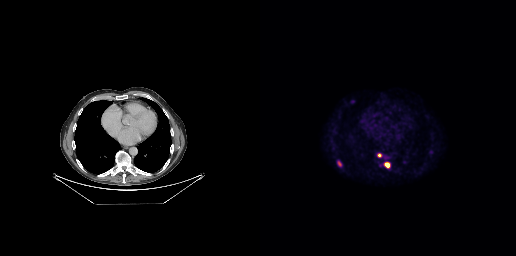
{"modality":"PSMA PET/CT","view":"axial","tracer":"18F-PSMA","image_size":[516,256],"boxes_on":"pet_panel","coord_format":"x0,y0,x1,y1","lesion_bboxes":[[383,162,390,168],[337,161,341,166],[377,153,381,157]]}